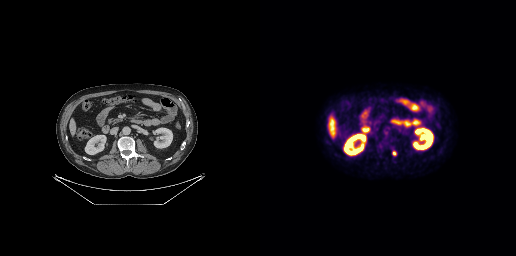
{"modality":"PSMA PET/CT","view":"axial","tracer":"[18F]PSMA-1007","image_size":[516,256],"boxes_on":"pet_panel","coord_format":"x0,y0,x1,y1","lesion_bboxes":[[392,151,396,155]]}